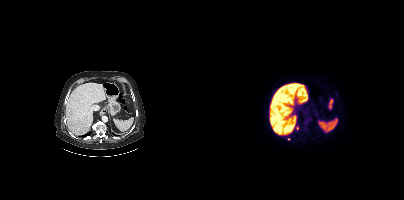
- Paired axial CT (left) and PSMA PET (right), [18F]PSMA-1007 tracer
- PET matrix 200×200, 4.1 mm in-plane voxel size
Findings: Coordinates are pixels of the whole 404×200 image, on the PET (right) panel. (showing 1 of 2 foci) Small PSMA-avid focus (2 to 4 PET voxels across) near (center x, center y): (297, 128).